modality: PSMA PET/CT | tracer: 18F-PSMA | view: axial | PET matrix: 200×200
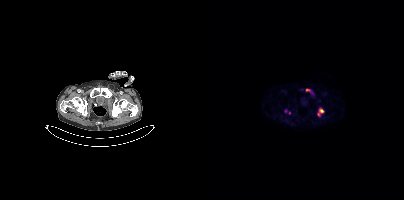
Coordinates are pixels of the whole 404×200 image, on the PET (right) panel. PSMA-avid tumor lesion bounding boxes (x0,y0,x1,y1): [317,108,324,116], [306,89,310,91].